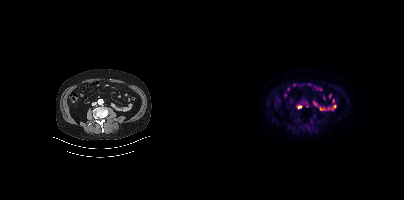
Coordinates are pixels of the whole 404×200 image, on the PET (right) panel. Small PSMA-avid focus (2 to 4 PET voxels across) near (center x, center y): (299, 106). Paired axial CT (left) and PSMA PET (right), 18F-PSMA tracer. Slice position z = -1308 mm. PET matrix 200×200, 4.1 mm in-plane voxel size.